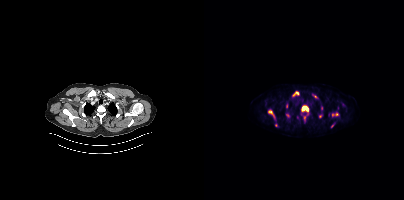
Findings: Coordinates are pixels of the whole 404×200 image, on the PET (right) panel. (showing 11 of 12 foci) PSMA-avid tumor lesion bounding boxes (x0,y0,x1,y1): [302,106,308,110], [268,110,274,117], [293,92,298,95]. Small PSMA-avid foci (2 to 4 PET voxels across) near (center x, center y): (304, 118), (320, 116), (317, 97), (286, 105), (321, 108), (275, 125), (287, 115), (332, 125).
- Two-panel axial: CT | PSMA PET, 18F tracer
- acquired on Siemens Biograph mCT Flow 20
- slice position z = -938 mm